Two-panel axial: CT | PSMA PET, 18F tracer. PET matrix 200×200, 4.1 mm in-plane voxel size.
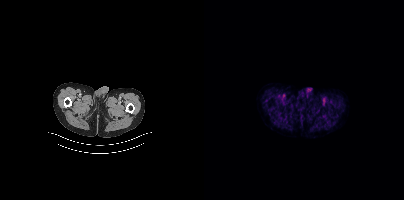
No PSMA-avid tumor lesions on this slice.